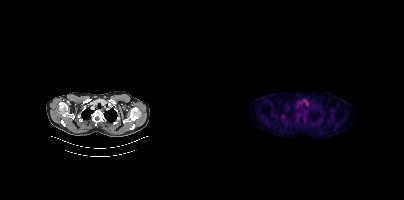
Negative for PSMA-avid disease on this slice.